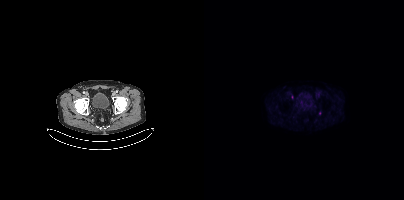
Coordinates are pixels of the whole 404×200 image, on the PET (right) panel. Small PSMA-avid focus (2 to 4 PET voxels across) near (center x, center y): (319, 113).